Technique: Left: CT. Right: PSMA PET, same axial level, 18F tracer. acquired on Siemens Biograph mCT Flow 20. slice position z = -1293 mm.
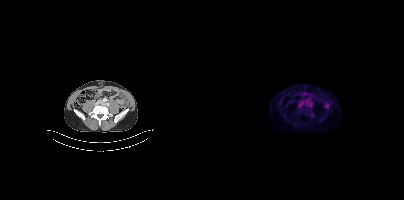
Findings: No tumor lesions annotated on this slice.